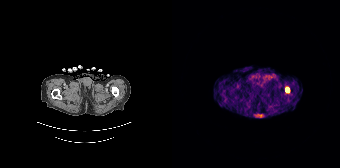
Findings: Coordinates are pixels of the whole 340×168 image, on the PET (right) panel. PSMA-avid tumor lesion bounding box (x0,y0,x1,y1): [285,87,289,92].
Technique: Paired axial CT (left) and PSMA PET (right), 68Ga tracer. PET matrix 168×168, 4.1 mm in-plane voxel size.